- Two-panel axial: CT | PSMA PET, 18F tracer
- slice 330 of 433
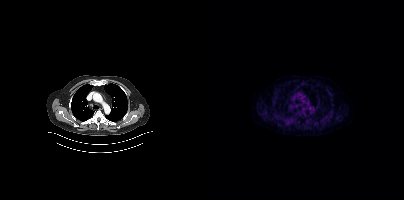
Findings: Coordinates are pixels of the whole 404×200 image, on the PET (right) panel. Small PSMA-avid focus (2 to 4 PET voxels across) near (center x, center y): (296, 105).